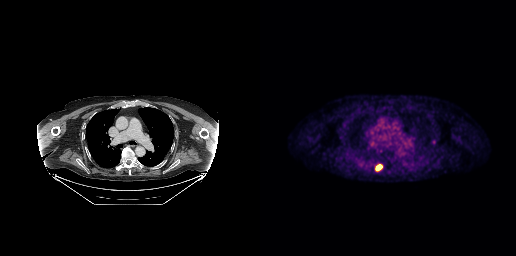
Coordinates are pixels of the whole 516×256 image, on the PET (right) panel. PSMA-avid tumor lesion bounding box (x0,y0,x1,y1): [375,164,382,171]. Small PSMA-avid focus (2 to 4 PET voxels across) near (center x, center y): (433, 141).